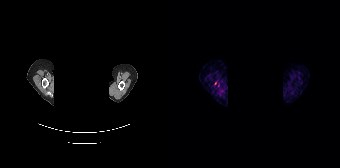
modality: PSMA PET/CT | tracer: 68Ga-PSMA | view: axial | PET matrix: 168×168 | de-identification: privacy mask over head
Coordinates are pixels of the whole 340×168 image, on the PET (right) panel. Small PSMA-avid focus (2 to 4 PET voxels across) near (center x, center y): (215, 83).